- Two-panel axial: CT | PSMA PET, 18F tracer
- head region blanked for anonymization (face removed)
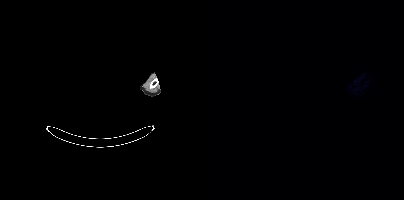
Findings: No PSMA-avid tumor lesions on this slice.